Left: CT. Right: PSMA PET, same axial level, [18F]PSMA-1007 tracer. Slice position z = -527 mm.
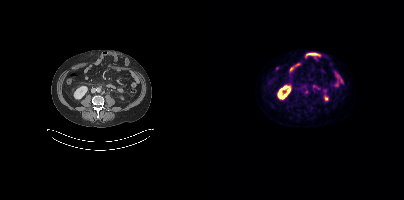
Coordinates are pixels of the whole 404×200 image, on the PET (right) panel. PSMA-avid tumor lesion bounding boxes:
| # | x0 | y0 | x1 | y1 |
|---|---|---|---|---|
| 1 | 304 | 89 | 308 | 94 |